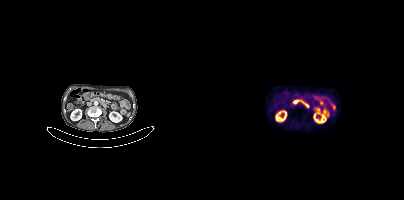
No tumor lesions annotated on this slice.